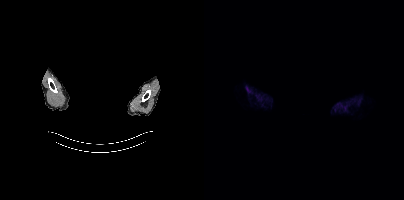
Technique: Paired axial CT (left) and PSMA PET (right), [18F]PSMA-1007 tracer.
Note: Face de-identified by blanking a block of the head.
Findings: No tumor lesions annotated on this slice.